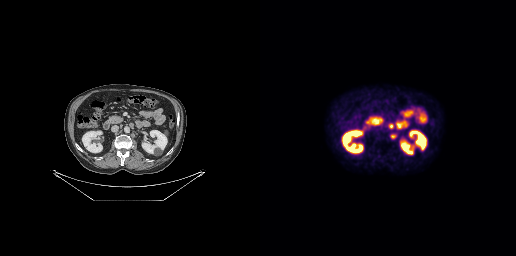
Coordinates are pixels of the whole 516×256 image, on the PET (right) panel. PSMA-avid tumor lesion bounding boxes (partial; 1 more focus not listed):
| # | x0 | y0 | x1 | y1 |
|---|---|---|---|---|
| 1 | 390 | 134 | 396 | 139 |
| 2 | 388 | 123 | 393 | 128 |
Two-panel axial: CT | PSMA PET, [18F]PSMA-1007 tracer. Acquired on GE Discovery 690. Slice position z = -410 mm. PET matrix 256×256, 2.7 mm in-plane voxel size.